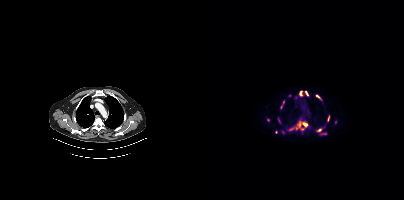
Coordinates are pixels of the whole 404×200 image, on the PET (right) panel. (showing 7 of 10 foci) PSMA-avid tumor lesion bounding boxes (x0,y0,x1,y1): [297,121,307,127], [317,129,321,131], [316,95,320,98], [327,116,329,121], [300,91,301,95], [306,91,307,95]. Small PSMA-avid focus (2 to 4 PET voxels across) near (center x, center y): (296, 128).